- Left: CT. Right: PSMA PET, same axial level, 18F-PSMA tracer
- slice position z = -1413 mm
- PET matrix 200×200, 4.1 mm in-plane voxel size
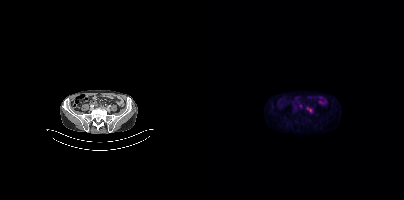
Findings: Coordinates are pixels of the whole 404×200 image, on the PET (right) panel. PSMA-avid tumor lesion bounding box (x0,y0,x1,y1): [307,107,311,112]. Small PSMA-avid focus (2 to 4 PET voxels across) near (center x, center y): (300, 105).